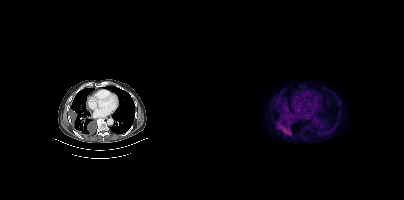
Paired axial CT (left) and PSMA PET (right), 18F-PSMA tracer. Slice position z = -1074 mm. PET matrix 200×200, 4.1 mm in-plane voxel size. Coordinates are pixels of the whole 404×200 image, on the PET (right) panel. PSMA-avid tumor lesion bounding boxes (x0, y0)-(x1, y1): (277, 122)-(291, 135); (286, 109)-(290, 114).